Paired axial CT (left) and PSMA PET (right), 18F tracer. Acquired on Siemens Biograph mCT Flow 20. Slice 99 of 421. PET matrix 200×200, 4.1 mm in-plane voxel size.
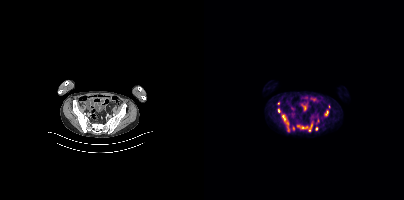
Coordinates are pixels of the whole 404×200 image, on the PET (right) panel. PSMA-avid tumor lesion bounding boxes (partial; 2 more foci not listed):
| # | x0 | y0 | x1 | y1 |
|---|---|---|---|---|
| 1 | 297 | 122 | 312 | 131 |
| 2 | 286 | 123 | 289 | 131 |
| 3 | 325 | 110 | 328 | 115 |
Small PSMA-avid foci (2 to 4 PET voxels across) near (center x, center y): (316, 128); (293, 128); (278, 103); (329, 106); (278, 110).